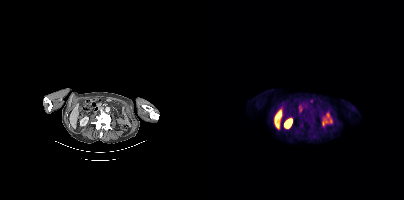
Negative for PSMA-avid disease on this slice.